Technique: Left: CT. Right: PSMA PET, same axial level, 18F tracer. slice position z = -712 mm. PET matrix 200×200, 4.1 mm in-plane voxel size.
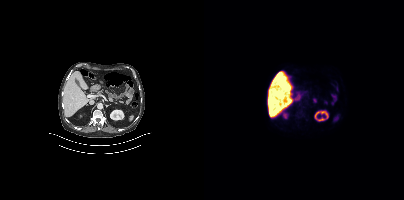
Findings: No PSMA-avid tumor lesions on this slice.